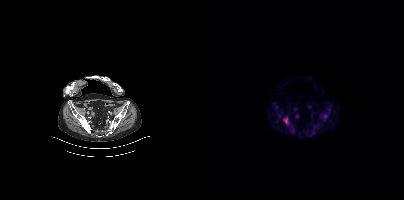
Coordinates are pixels of the whole 404×200 image, on the PET (right) panel. PSMA-avid tumor lesion bounding boxes (x0, y0)-(x1, y1): (283, 117)-(287, 123) / (292, 126)-(293, 130). Small PSMA-avid focus (2 to 4 PET voxels across) near (center x, center y): (325, 116).